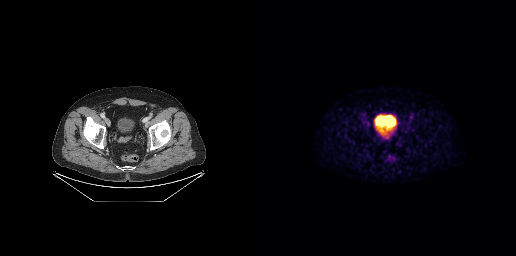
Findings: This slice has no annotated PSMA-avid lesion.
Technique: Paired axial CT (left) and PSMA PET (right), 18F-PSMA tracer.